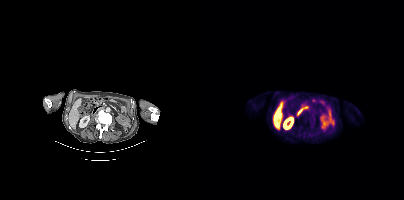
{"modality":"PSMA PET/CT","view":"axial","tracer":"18F-PSMA","image_size":[404,200],"boxes_on":"pet_panel","coord_format":"x0,y0,x1,y1","psma_avid_lesions":false}